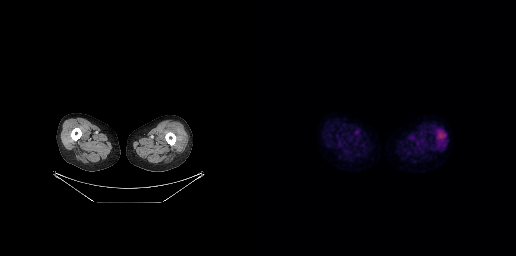
Two-panel axial: CT | PSMA PET, 18F tracer. PET matrix 256×256, 2.7 mm in-plane voxel size. No PSMA-avid tumor lesions on this slice.